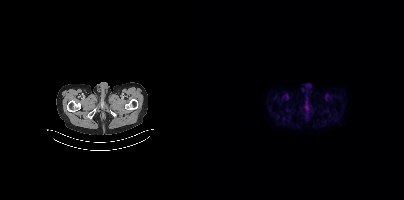
No tumor lesions annotated on this slice. Two-panel axial: CT | PSMA PET, [18F]PSMA-1007 tracer. Acquired on Siemens Biograph mCT Flow 20. Slice 39 of 423.